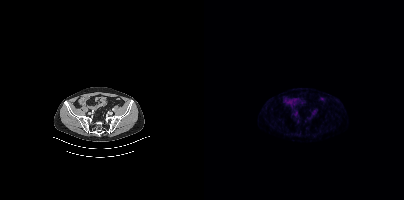
This slice has no annotated PSMA-avid lesion.